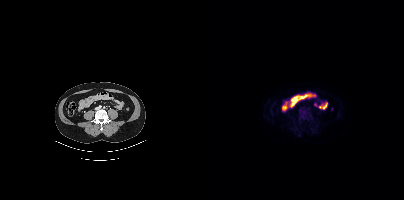
Paired axial CT (left) and PSMA PET (right), 18F tracer. PET matrix 200×200, 4.1 mm in-plane voxel size. This slice has no annotated PSMA-avid lesion.